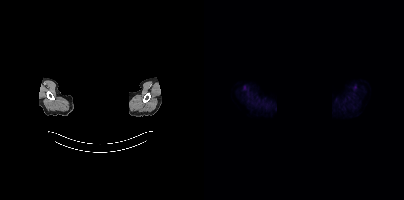
De-identified by setting a box covering the face to black before release.
Negative for PSMA-avid disease on this slice.